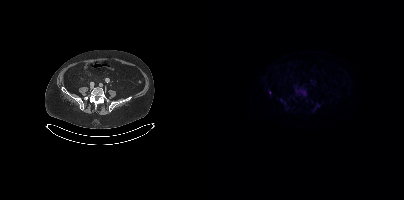
- Two-panel axial: CT | PSMA PET, [18F]PSMA-1007 tracer
- acquired on Siemens Biograph mCT Flow 20
Findings: Coordinates are pixels of the whole 404×200 image, on the PET (right) panel. Small PSMA-avid focus (2 to 4 PET voxels across) near (center x, center y): (269, 92).